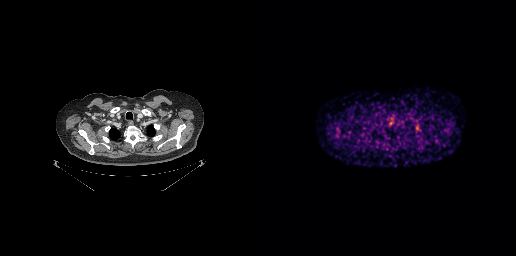
Coordinates are pixels of the whole 516×256 image, on the PET (right) panel. Small PSMA-avid focus (2 to 4 PET voxels across) near (center x, center y): (417, 128).